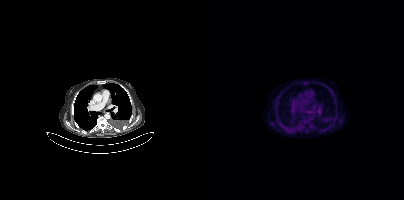
Findings: Negative for PSMA-avid disease on this slice.
- Paired axial CT (left) and PSMA PET (right), [18F]PSMA-1007 tracer
- acquired on Siemens Biograph mCT Flow 20
- slice 290 of 425
- PET matrix 200×200, 4.1 mm in-plane voxel size